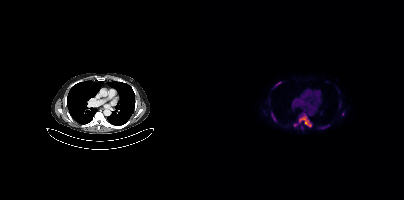
{"modality":"PSMA PET/CT","view":"axial","tracer":"18F","image_size":[404,200],"boxes_on":"pet_panel","coord_format":"x0,y0,x1,y1","lesion_bboxes":[[299,116,311,126],[322,124,329,129],[271,113,276,121],[276,82,281,85]],"small_foci_centers":[[342,114],[296,124]]}